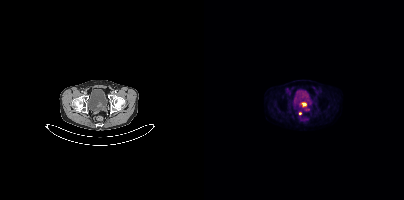
Two-panel axial: CT | PSMA PET, 18F tracer. Acquired on Siemens Biograph mCT Flow 20. PET matrix 200×200, 4.1 mm in-plane voxel size.
Coordinates are pixels of the whole 404×200 image, on the PET (right) panel. PSMA-avid tumor lesion bounding boxes:
| # | x0 | y0 | x1 | y1 |
|---|---|---|---|---|
| 1 | 300 | 102 | 306 | 107 |
Small PSMA-avid focus (2 to 4 PET voxels across) near (center x, center y): (300, 113).